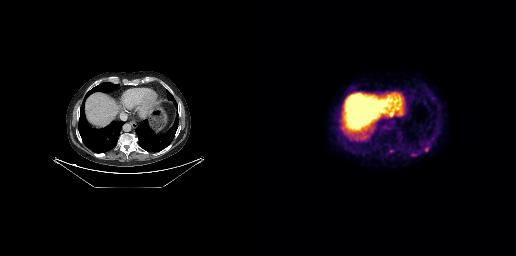
Coordinates are pixels of the whole 516×256 image, on the PET (right) panel. PSMA-avid tumor lesion bounding boxes (partial; 1 more focus not listed):
| # | x0 | y0 | x1 | y1 |
|---|---|---|---|---|
| 1 | 424 | 147 | 428 | 151 |
| 2 | 390 | 112 | 393 | 116 |
| 3 | 389 | 149 | 393 | 152 |
Paired axial CT (left) and PSMA PET (right), [18F]PSMA-1007 tracer. Acquired on GE Discovery 690. Slice position z = -292 mm. PET matrix 256×256, 2.7 mm in-plane voxel size.